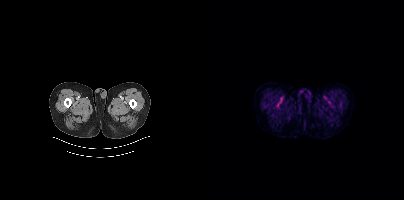
- Two-panel axial: CT | PSMA PET, [18F]PSMA-1007 tracer
- acquired on Siemens Biograph mCT Flow 20
- slice position z = -192 mm
Findings: No tumor lesions annotated on this slice.